Left: CT. Right: PSMA PET, same axial level, 18F-PSMA tracer. Acquired on Siemens Biograph mCT Flow 20. PET matrix 200×200, 4.1 mm in-plane voxel size.
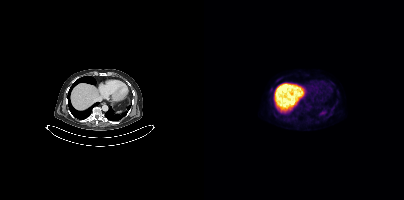
Negative for PSMA-avid disease on this slice.